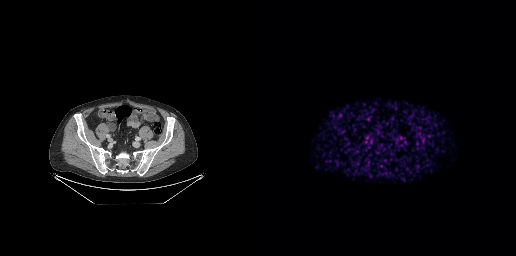
modality: PSMA PET/CT | tracer: [68Ga]Ga-PSMA-11 | view: axial
Negative for PSMA-avid disease on this slice.